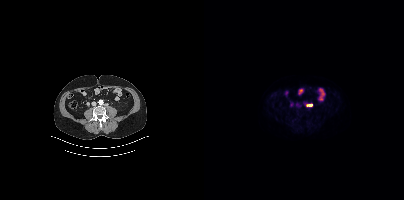
Coordinates are pixels of the whole 404×200 image, on the PET (right) panel. PSMA-avid tumor lesion bounding box (x1, y1, x2, y2): x1=306 y1=104 x2=312 y2=106.